Two-panel axial: CT | PSMA PET, [18F]PSMA-1007 tracer. Slice position z = 114 mm.
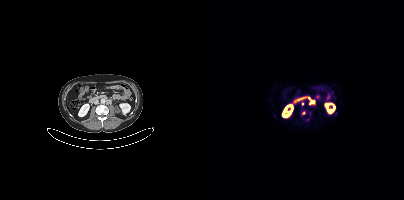
Coordinates are pixels of the whole 404×200 image, on the PET (right) panel. PSMA-avid tumor lesion bounding boxes (partial; 1 more focus not listed):
| # | x0 | y0 | x1 | y1 |
|---|---|---|---|---|
| 1 | 310 | 100 | 314 | 103 |
Small PSMA-avid focus (2 to 4 PET voxels across) near (center x, center y): (302, 103).